- Paired axial CT (left) and PSMA PET (right), 18F tracer
- slice position z = -884 mm
- PET matrix 200×200, 4.1 mm in-plane voxel size
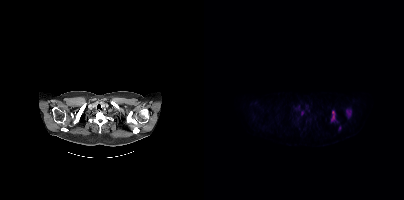
Findings: Coordinates are pixels of the whole 404×200 image, on the PET (right) panel. (showing 4 of 5 foci) PSMA-avid tumor lesion bounding boxes (x1, y1, x2, y2): x1=346 y1=110 x2=351 y2=116; x1=332 y1=111 x2=334 y2=117; x1=339 y1=126 x2=341 y2=130. Small PSMA-avid focus (2 to 4 PET voxels across) near (center x, center y): (302, 113).